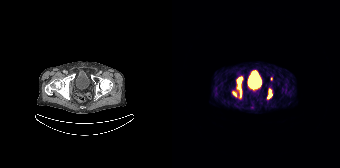
Paired axial CT (left) and PSMA PET (right), 68Ga-PSMA tracer. Acquired on Siemens Biograph 64-4R TruePoint. Slice position z = -854 mm. PET matrix 168×168, 4.1 mm in-plane voxel size. Coordinates are pixels of the whole 340×168 image, on the PET (right) panel. PSMA-avid tumor lesion bounding boxes (x0,y0,x1,y1): [237,78,241,98]; [267,89,272,98]; [233,91,236,96]. Small PSMA-avid focus (2 to 4 PET voxels across) near (center x, center y): (271, 79).